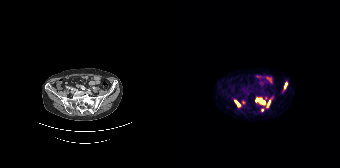
{"modality":"PSMA PET/CT","view":"axial","tracer":"[68Ga]Ga-PSMA-11","image_size":[340,168],"boxes_on":"pet_panel","coord_format":"x0,y0,x1,y1","partial":true,"lesion_bboxes":[[255,97,267,104],[234,100,240,106],[284,82,287,88],[267,100,270,107]],"small_foci_centers":[[262,109]]}